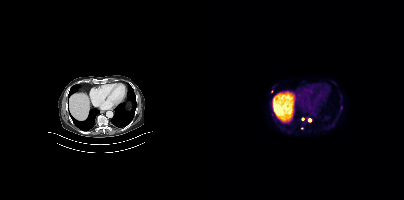
modality: PSMA PET/CT | tracer: 18F | view: axial | PET matrix: 200×200
Coordinates are pixels of the whole 404×200 image, on the PET (right) panel. (showing 3 of 4 foci) Small PSMA-avid foci (2 to 4 PET voxels across) near (center x, center y): (341, 107); (309, 120); (302, 118).